- Paired axial CT (left) and PSMA PET (right), 18F tracer
- PET matrix 200×200, 4.1 mm in-plane voxel size
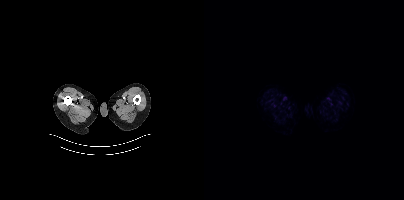
Findings: Negative for PSMA-avid disease on this slice.